Left: CT. Right: PSMA PET, same axial level, 18F-PSMA tracer.
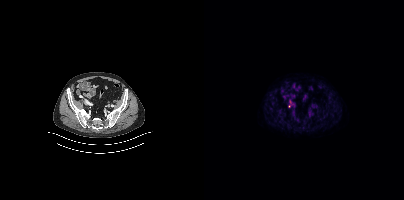
Only PSMA-avid lesion pieces thinner than 2 PET voxels on this slice (not listed).